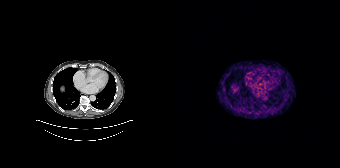
No PSMA-avid tumor lesions on this slice.